Technique: Two-panel axial: CT | PSMA PET, [18F]PSMA-1007 tracer. slice 149 of 263. PET matrix 256×256, 2.7 mm in-plane voxel size.
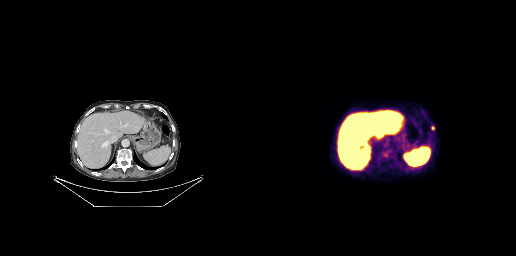
Findings: Coordinates are pixels of the whole 516×256 image, on the PET (right) panel. PSMA-avid tumor lesion bounding boxes (x0,y0,x1,y1): [381,150,390,158], [431,126,434,130].